An anonymization step blacked out a rectangle over the head in this scan. Left: CT. Right: PSMA PET, same axial level, [68Ga]Ga-PSMA-11 tracer. Acquired on GE Discovery 690. PET matrix 256×256, 2.7 mm in-plane voxel size.
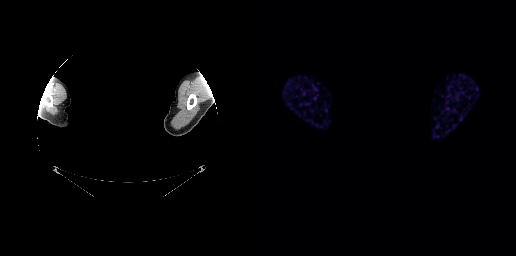
Negative for PSMA-avid disease on this slice.